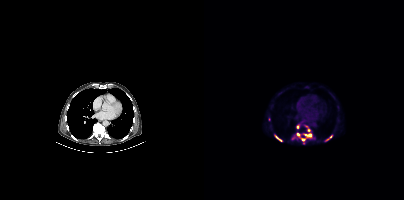
Two-panel axial: CT | PSMA PET, 18F tracer. Coordinates are pixels of the whole 404×200 image, on the PET (right) panel. (showing 8 of 10 foci) PSMA-avid tumor lesion bounding boxes (x1, y1, x2, y2): x1=306 y1=134 x2=311 y2=137 / x1=325 y1=135 x2=332 y2=141 / x1=275 y1=135 x2=281 y2=141. Small PSMA-avid foci (2 to 4 PET voxels across) near (center x, center y): (298, 134) / (302, 139) / (297, 126) / (292, 137) / (308, 129).